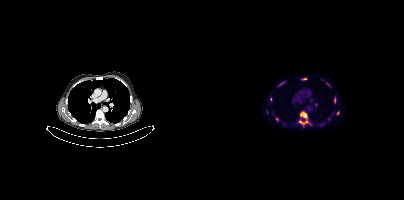
Coordinates are pixels of the whole 404×200 image, on the PET (right) panel. (showing 8 of 11 foci) PSMA-avid tumor lesion bounding boxes (x1, y1, x2, y2): x1=298 y1=111 x2=311 y2=127 / x1=334 y1=97 x2=336 y2=103 / x1=276 y1=117 x2=278 y2=121 / x1=336 y1=111 x2=339 y2=115 / x1=301 y1=78 x2=306 y2=79 / x1=270 y1=97 x2=272 y2=101. Small PSMA-avid foci (2 to 4 PET voxels across) near (center x, center y): (283, 82) / (328, 118).
modality: PSMA PET/CT | tracer: 18F-PSMA | view: axial